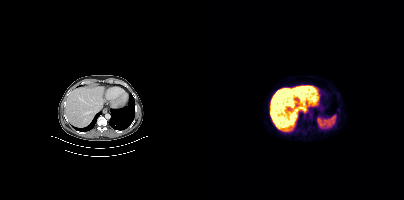
This slice has no annotated PSMA-avid lesion.